- Left: CT. Right: PSMA PET, same axial level, 18F tracer
- any black rectangle here is a de-identification mask
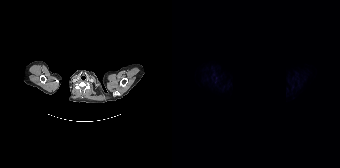
Findings: No PSMA-avid tumor lesions on this slice.